modality: PSMA PET/CT | tracer: 18F | view: axial
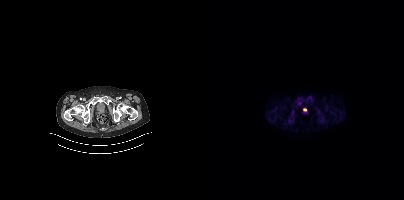
Coordinates are pixels of the whole 404×200 image, on the PET (right) panel. Small PSMA-avid foci (2 to 4 PET voxels across) near (center x, center y): (299, 103) | (304, 109).